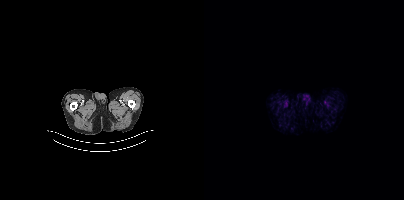
- Paired axial CT (left) and PSMA PET (right), [18F]PSMA-1007 tracer
- acquired on Siemens Biograph mCT Flow 20
- PET matrix 200×200, 4.1 mm in-plane voxel size
Findings: Negative for PSMA-avid disease on this slice.